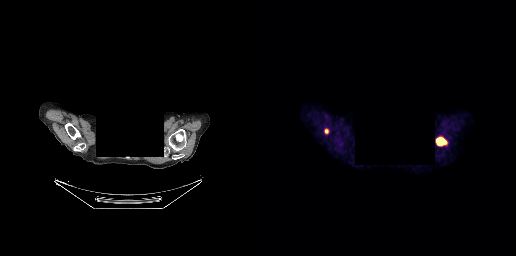
{"modality":"PSMA PET/CT","view":"axial","tracer":"[18F]PSMA-1007","image_size":[516,256],"boxes_on":"pet_panel","coord_format":"x0,y0,x1,y1","de-identification":"facial region redacted","lesion_bboxes":[[436,137,447,145],[325,129,328,133]]}